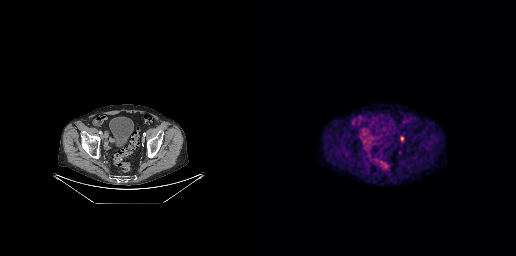
Coordinates are pixels of the whole 516×256 image, on the PET (right) panel. PSMA-avid tumor lesion bounding box (x0,y0,x1,y1): [401,136,403,140].